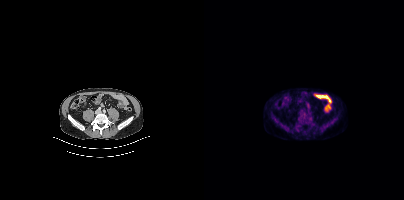
Paired axial CT (left) and PSMA PET (right), 18F-PSMA tracer. PET matrix 200×200, 4.1 mm in-plane voxel size.
Coordinates are pixels of the whole 404×200 image, on the PET (right) panel. PSMA-avid tumor lesion bounding boxes:
| # | x0 | y0 | x1 | y1 |
|---|---|---|---|---|
| 1 | 303 | 116 | 311 | 124 |